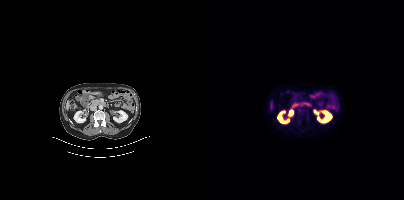
- Paired axial CT (left) and PSMA PET (right), [18F]PSMA-1007 tracer
- acquired on Siemens Biograph mCT Flow 20
- slice 185 of 427
Findings: No PSMA-avid tumor lesions on this slice.